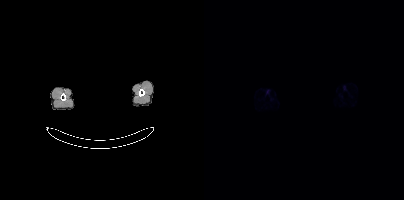
{"modality":"PSMA PET/CT","view":"axial","tracer":"[68Ga]Ga-PSMA-11","image_size":[404,200],"boxes_on":"pet_panel","coord_format":"x0,y0,x1,y1","deidentification":"privacy mask over head","psma_avid_lesions":false}